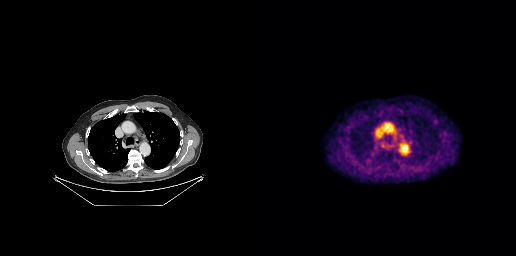
modality: PSMA PET/CT | tracer: 18F | view: axial
This slice has no annotated PSMA-avid lesion.